Paired axial CT (left) and PSMA PET (right), 18F-PSMA tracer. PET matrix 200×200, 4.1 mm in-plane voxel size.
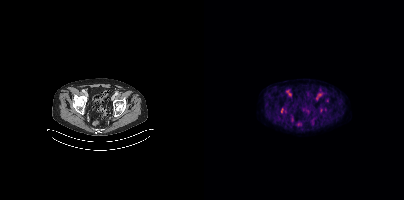
Coordinates are pixels of the whole 404×200 image, on the PET (right) panel. (showing 2 of 3 foci) PSMA-avid tumor lesion bounding box (x1, y1, x2, y2): x1=281 y1=108 x2=283 y2=113. Small PSMA-avid focus (2 to 4 PET voxels across) near (center x, center y): (327, 100).